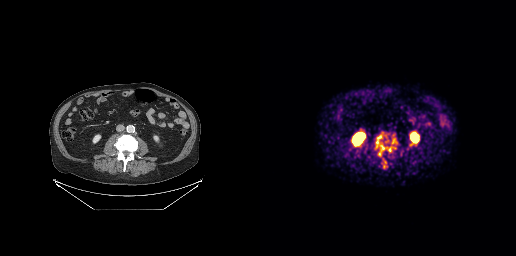
Coordinates are pixels of the whole 516×256 image, on the PET (right) panel. (showing 5 of 6 foci) PSMA-avid tumor lesion bounding boxes (x0,y0,x1,y1): [376,135,387,155] [388,147,391,151] [392,139,396,143]. Small PSMA-avid foci (2 to 4 PET voxels across) near (center x, center y): (385, 162) (384, 166).
modality: PSMA PET/CT | tracer: [68Ga]Ga-PSMA-11 | view: axial | PET matrix: 256×256